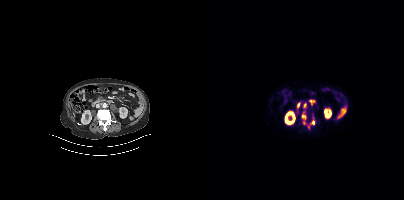
{"modality":"PSMA PET/CT","view":"axial","tracer":"68Ga","image_size":[404,200],"boxes_on":"pet_panel","coord_format":"x0,y0,x1,y1","lesion_bboxes":[[301,112,307,124],[303,103,306,108],[310,120,314,124]],"small_foci_centers":[[308,127]]}